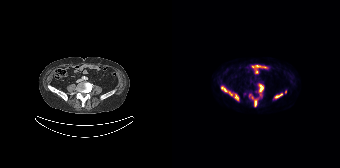
Coordinates are pixels of the whole 340×168 image, on the PET (right) panel. (showing 6 of 8 foci) PSMA-avid tumor lesion bounding boxes (x1, y1, x2, y2): x1=221 y1=86 x2=238 y2=100 | x1=259 y1=84 x2=263 y2=92 | x1=274 y1=93 x2=282 y2=98 | x1=254 y1=99 x2=256 y2=106. Small PSMA-avid foci (2 to 4 PET voxels across) near (center x, center y): (285, 91) | (252, 97).